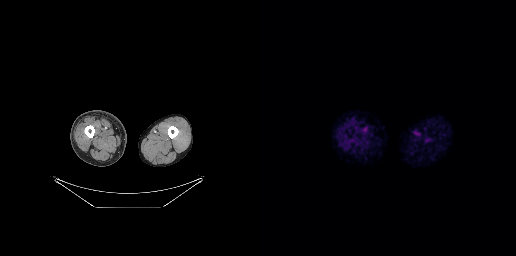
This slice has no annotated PSMA-avid lesion. Paired axial CT (left) and PSMA PET (right), 18F-PSMA tracer. PET matrix 256×256, 2.7 mm in-plane voxel size.